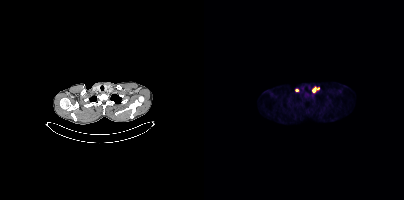
Technique: Left: CT. Right: PSMA PET, same axial level, [18F]PSMA-1007 tracer. slice position z = 102 mm. PET matrix 200×200, 4.1 mm in-plane voxel size.
Findings: Coordinates are pixels of the whole 404×200 image, on the PET (right) panel. PSMA-avid tumor lesion bounding box (x1, y1, x2, y2): x1=313 y1=86 x2=319 y2=92. Small PSMA-avid focus (2 to 4 PET voxels across) near (center x, center y): (296, 90).